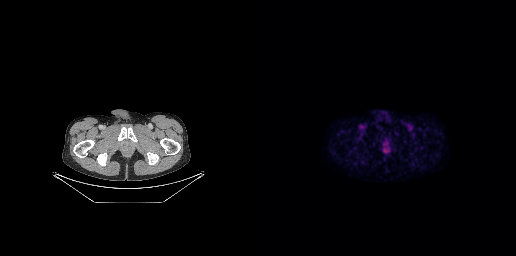
Coordinates are pixels of the whole 516×256 image, on the PET (right) panel. PSMA-avid tumor lesion bounding box (x1, y1, x2, y2): x1=382 y1=141 x2=390 y2=154.